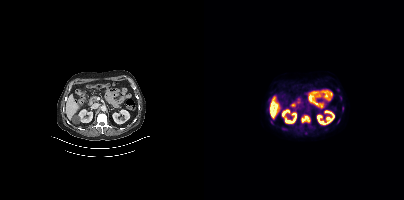
Coordinates are pixels of the whole 404×200 image, on the PET (right) panel. (showing 4 of 5 foci) PSMA-avid tumor lesion bounding boxes (x1, y1, x2, y2): x1=301 y1=115 x2=310 y2=123; x1=342 y1=106 x2=343 y2=111; x1=337 y1=119 x2=339 y2=123. Small PSMA-avid focus (2 to 4 PET voxels across) near (center x, center y): (281, 127). Paired axial CT (left) and PSMA PET (right), [18F]PSMA-1007 tracer. PET matrix 200×200, 4.1 mm in-plane voxel size.